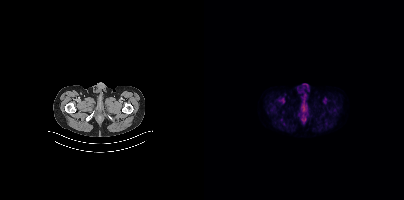
Paired axial CT (left) and PSMA PET (right), 18F tracer. Slice position z = -934 mm. Negative for PSMA-avid disease on this slice.